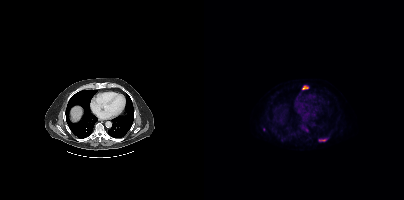
Coordinates are pixels of the whole 404×200 image, on the PET (right) panel. PSMA-avid tumor lesion bounding boxes (x1, y1, x2, y2): x1=319 y1=139 x2=326 y2=141 | x1=302 y1=86 x2=308 y2=89. Small PSMA-avid focus (2 to 4 PET voxels across) near (center x, center y): (264, 129).